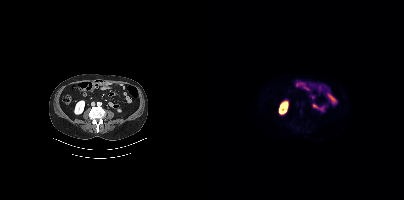
No tumor lesions annotated on this slice. Paired axial CT (left) and PSMA PET (right), 18F-PSMA tracer.